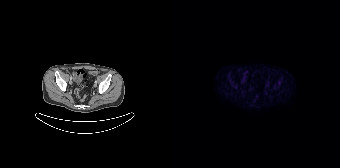
Findings: No tumor lesions annotated on this slice.
- Left: CT. Right: PSMA PET, same axial level, 18F-PSMA tracer
- PET matrix 168×168, 4.1 mm in-plane voxel size